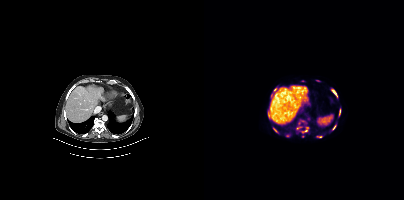
Technique: Two-panel axial: CT | PSMA PET, 18F tracer.
Findings: Coordinates are pixels of the whole 404×200 image, on the PET (right) panel. (showing 6 of 7 foci) PSMA-avid tumor lesion bounding boxes (x0, y0)-(x1, y1): (332, 90)-(337, 96) | (333, 125)-(335, 129). Small PSMA-avid foci (2 to 4 PET voxels across) near (center x, center y): (275, 89) | (274, 129) | (320, 136) | (306, 130).